- Two-panel axial: CT | PSMA PET, 18F-PSMA tracer
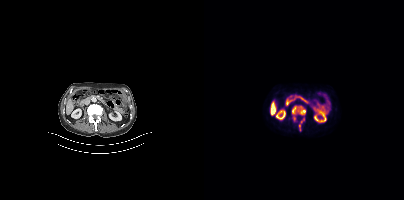
Findings: Coordinates are pixels of the whole 404×200 image, on the PET (right) panel. PSMA-avid tumor lesion bounding boxes (x0,y0,x1,y1): [292,105,305,121]; [298,118,304,131].